Technique: Paired axial CT (left) and PSMA PET (right), 18F-PSMA tracer. acquired on Siemens Biograph mCT Flow 20. slice 341 of 444. PET matrix 200×200, 4.1 mm in-plane voxel size.
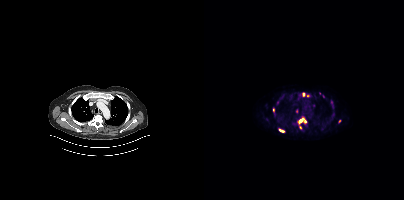
Findings: Coordinates are pixels of the whole 404×200 image, on the PET (right) panel. (showing 10 of 11 foci) PSMA-avid tumor lesion bounding boxes (x1, y1, x2, y2): x1=298 y1=117 x2=306 y2=124; x1=279 y1=129 x2=284 y2=132; x1=331 y1=100 x2=333 y2=108. Small PSMA-avid foci (2 to 4 PET voxels across) near (center x, center y): (303, 94); (323, 96); (273, 110); (300, 127); (319, 93); (307, 95); (339, 121).